Technique: Left: CT. Right: PSMA PET, same axial level, [68Ga]Ga-PSMA-11 tracer. acquired on GE Discovery 690. PET matrix 256×256, 2.7 mm in-plane voxel size.
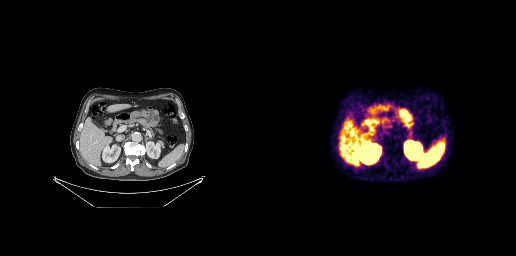
Findings: No tumor lesions annotated on this slice.